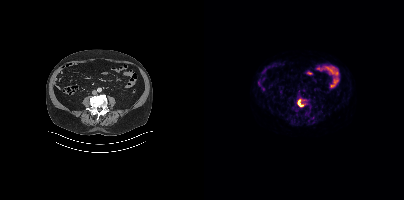
Findings: Coordinates are pixels of the whole 404×200 image, on the PET (right) panel. PSMA-avid tumor lesion bounding box (x0,y0,x1,y1): [298,99,303,106].
- Two-panel axial: CT | PSMA PET, 18F tracer
- acquired on Siemens Biograph mCT Flow 20
- slice 168 of 454
- PET matrix 200×200, 4.1 mm in-plane voxel size